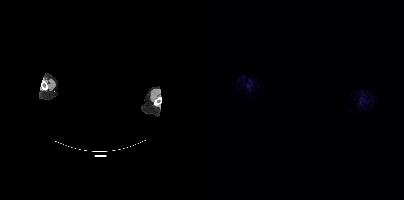
{"modality":"PSMA PET/CT","view":"axial","tracer":"18F-PSMA","image_size":[404,200],"boxes_on":"pet_panel","coord_format":"x0,y0,x1,y1","deidentification":"head region blacked out before release","psma_avid_lesions":false}